Two-panel axial: CT | PSMA PET, [18F]PSMA-1007 tracer. Acquired on Siemens Biograph mCT Flow 20. Slice position z = -697 mm. PET matrix 200×200, 4.1 mm in-plane voxel size.
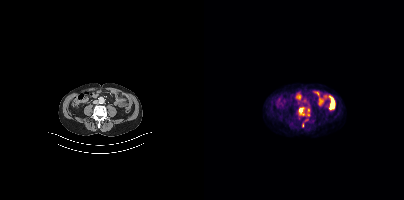
Coordinates are pixels of the whole 404×200 image, on the PET (right) panel. (showing 2 of 4 foci) PSMA-avid tumor lesion bounding box (x0,y0,x1,y1): [299,107,304,115]. Small PSMA-avid focus (2 to 4 PET voxels across) near (center x, center y): (308, 109).